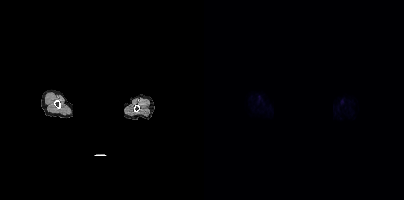
deidentification: face masked with black rectangle | modality: PSMA PET/CT | tracer: [18F]PSMA-1007 | view: axial | PET matrix: 200×200
This slice has no annotated PSMA-avid lesion.